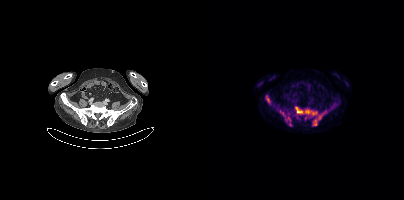
Coordinates are pixels of the whole 404×200 image, on the PET (right) panel. PSMA-avid tumor lesion bounding boxes (x0,y0,x1,y1): [295,107,326,125]; [283,113,291,125]; [266,96,270,104]. Small PSMA-avid focus (2 to 4 PET voxels across) near (center x, center y): (305, 118).